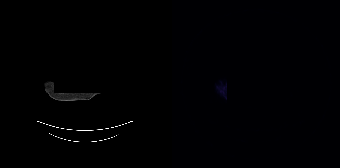
No tumor lesions annotated on this slice.
modality: PSMA PET/CT | tracer: 68Ga | view: axial | PET matrix: 168×168 | de-identification: head region blanked (face removed)